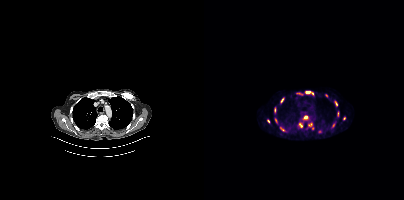
{"modality":"PSMA PET/CT","view":"axial","tracer":"[18F]PSMA-1007","image_size":[404,200],"boxes_on":"pet_panel","coord_format":"x0,y0,x1,y1","lesion_bboxes":[[296,90,314,95],[303,115,308,119],[299,123,302,127],[308,123,312,126],[274,107,276,113],[267,119,270,123],[275,118,277,123],[335,101,337,105],[280,127,284,131]],"small_foci_centers":[[344,118],[326,95],[333,125],[312,128]]}